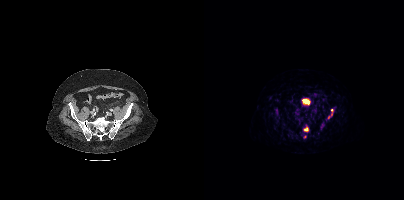
Findings: Coordinates are pixels of the whole 404×200 image, on the PET (right) panel. (showing 2 of 3 foci) PSMA-avid tumor lesion bounding boxes (x1, y1, x2, y2): x1=326 y1=109 x2=333 y2=120 | x1=304 y1=127 x2=308 y2=131.
- Two-panel axial: CT | PSMA PET, 68Ga-PSMA tracer
- slice 118 of 444
- PET matrix 200×200, 4.1 mm in-plane voxel size